Paired axial CT (left) and PSMA PET (right), [18F]PSMA-1007 tracer. Acquired on Siemens Biograph mCT Flow 20.
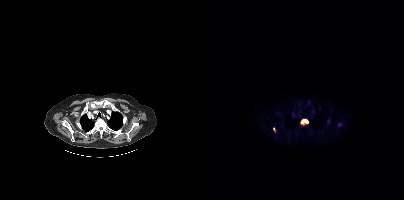
Coordinates are pixels of the whole 404×200 image, on the PET (right) panel. PSMA-avid tumor lesion bounding boxes:
| # | x0 | y0 | x1 | y1 |
|---|---|---|---|---|
| 1 | 301 | 119 | 309 | 124 |
Small PSMA-avid focus (2 to 4 PET voxels across) near (center x, center y): (273, 129).